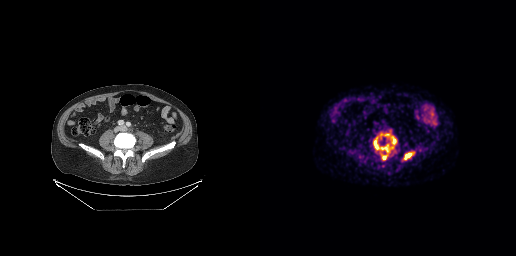
{"modality":"PSMA PET/CT","view":"axial","tracer":"68Ga-PSMA","image_size":[516,256],"boxes_on":"pet_panel","coord_format":"x0,y0,x1,y1","lesion_bboxes":[[373,141,393,152],[404,152,414,159],[391,136,396,144],[382,155,387,159]],"small_foci_centers":[[388,135]]}